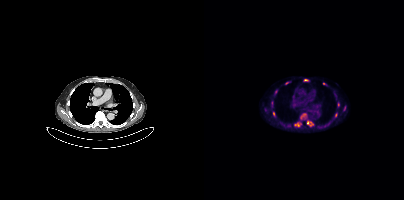
{"image_size":[404,200],"boxes_on":"pet_panel","coord_format":"x0,y0,x1,y1","partial":true,"lesion_bboxes":[[307,121,313,125],[295,123,299,126]],"small_foci_centers":[[286,83],[273,113],[305,79],[324,83],[338,104],[335,114]],"modality":"PSMA PET/CT","view":"axial","tracer":"18F"}